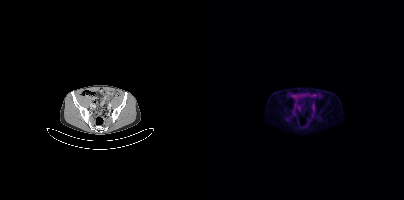
Two-panel axial: CT | PSMA PET, [18F]PSMA-1007 tracer. Slice 99 of 417. PET matrix 200×200, 4.1 mm in-plane voxel size. Negative for PSMA-avid disease on this slice.